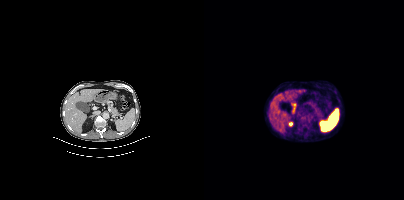
Coordinates are pixels of the whole 404×200 image, on the PET (right) panel. PSMA-avid tumor lesion bounding boxes:
| # | x0 | y0 | x1 | y1 |
|---|---|---|---|---|
| 1 | 300 | 117 | 310 | 125 |
Paired axial CT (left) and PSMA PET (right), [18F]PSMA-1007 tracer. Acquired on Siemens Biograph mCT Flow 20. Slice position z = -206 mm.